modality: PSMA PET/CT | tracer: 18F-PSMA | view: axial | PET matrix: 200×200
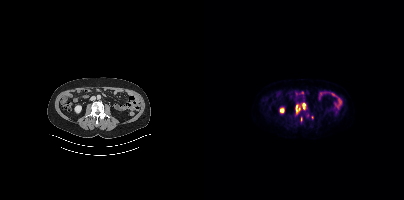
Coordinates are pixels of the whole 404×200 image, on the PET (right) panel. (showing 2 of 3 foci) PSMA-avid tumor lesion bounding boxes (x1, y1, x2, y2): x1=303 y1=103 x2=305 y2=108 | x1=296 y1=105 x2=297 y2=111.